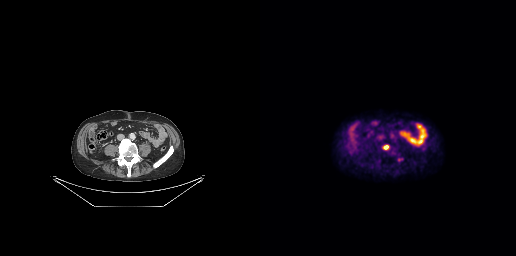
Coordinates are pixels of the whole 516×256 image, on the PET (right) panel. PSMA-avid tumor lesion bounding boxes (x0, y0)-(x1, y1): (398, 158)-(403, 161) | (384, 146)-(388, 148).
modality: PSMA PET/CT | tracer: 18F | view: axial